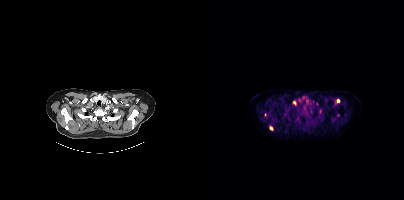
Coordinates are pixels of the whole 404×200 image, on the PET (right) panel. (showing 4 of 5 foci) Small PSMA-avid foci (2 to 4 PET voxels across) near (center x, center y): (271, 127) | (338, 101) | (294, 102) | (320, 111).